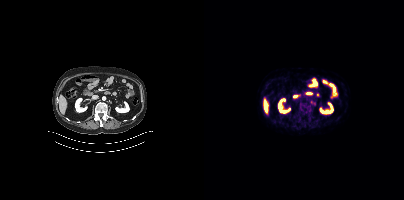
Left: CT. Right: PSMA PET, same axial level, 18F tracer. Slice 202 of 433. PET matrix 200×200, 4.1 mm in-plane voxel size. No PSMA-avid tumor lesions on this slice.